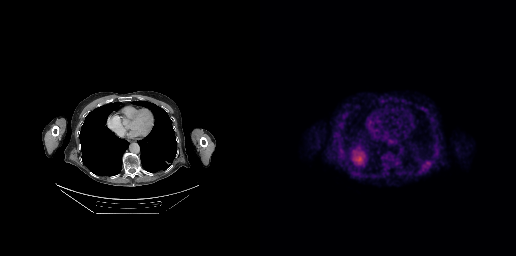
Coordinates are pixels of the whole 516×256 image, on the PET (right) panel. PSMA-avid tumor lesion bounding box (x0,y0,x1,y1): [425,163,429,167].